modality: PSMA PET/CT | tracer: 68Ga | view: axial | PET matrix: 168×168
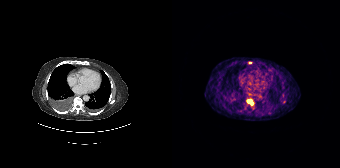
Coordinates are pixels of the whole 340×168 image, on the PET (right) panel. (showing 2 of 3 foci) PSMA-avid tumor lesion bounding box (x0, y0)-(x1, y1): (247, 100)-(253, 104). Small PSMA-avid focus (2 to 4 PET voxels across) near (center x, center y): (249, 62).